Technique: Paired axial CT (left) and PSMA PET (right), 18F tracer. acquired on GE Discovery 690. slice 141 of 263. PET matrix 256×256, 2.7 mm in-plane voxel size.
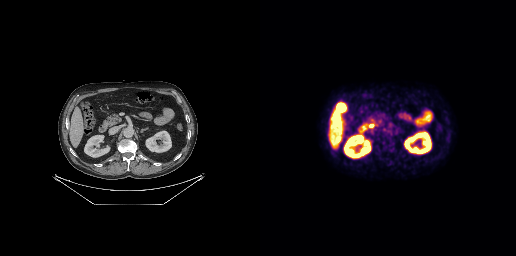
Findings: No PSMA-avid tumor lesions on this slice.